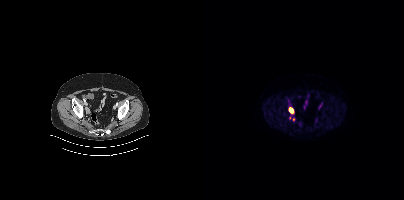
Coordinates are pixels of the whole 404×200 image, on the PET (right) panel. (showing 2 of 3 foci) PSMA-avid tumor lesion bounding box (x1, y1, x2, y2): x1=288 y1=107 x2=294 y2=113. Small PSMA-avid focus (2 to 4 PET voxels across) near (center x, center y): (293, 119).
modality: PSMA PET/CT | tracer: 18F | view: axial | PET matrix: 200×200